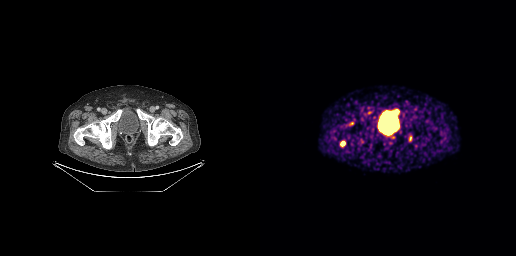
{"image_size":[516,256],"boxes_on":"pet_panel","coord_format":"x0,y0,x1,y1","partial":true,"lesion_bboxes":[[341,141,345,145]],"small_foci_centers":[[397,111],[369,112],[410,138]],"modality":"PSMA PET/CT","view":"axial","tracer":"[68Ga]Ga-PSMA-11"}